Two-panel axial: CT | PSMA PET, 18F tracer. Acquired on Siemens Biograph mCT Flow 20.
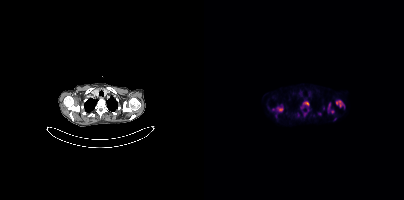
Coordinates are pixels of the whole 404×200 image, on the PET (right) panel. PSMA-avid tumor lesion bounding boxes (partial; 3 more foci not listed):
| # | x0 | y0 | x1 | y1 |
|---|---|---|---|---|
| 1 | 336 | 100 | 344 | 107 |
| 2 | 276 | 106 | 283 | 111 |
| 3 | 303 | 101 | 309 | 105 |
| 4 | 328 | 103 | 330 | 112 |
Small PSMA-avid foci (2 to 4 PET voxels across) near (center x, center y): (332, 111); (305, 114); (302, 107); (319, 113); (273, 109).